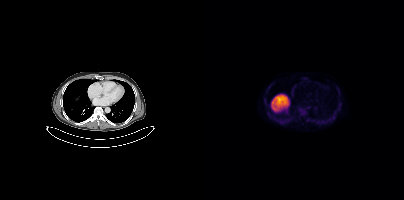
Two-panel axial: CT | PSMA PET, 18F-PSMA tracer. No tumor lesions annotated on this slice.